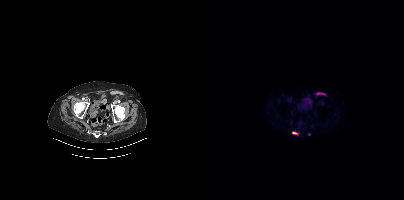
{"modality":"PSMA PET/CT","view":"axial","tracer":"18F","image_size":[404,200],"boxes_on":"pet_panel","coord_format":"x0,y0,x1,y1","lesion_bboxes":[[292,131,299,135]],"small_foci_centers":[[309,134]]}